Technique: Paired axial CT (left) and PSMA PET (right), 68Ga tracer. slice position z = -588 mm. PET matrix 256×256, 2.7 mm in-plane voxel size.
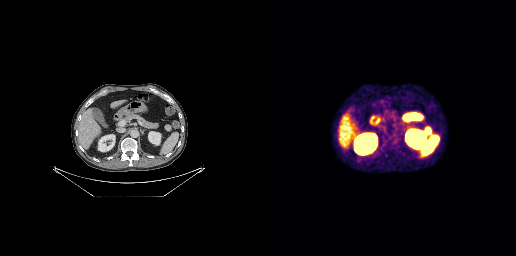
Findings: Coordinates are pixels of the whole 516×256 image, on the PET (right) panel. PSMA-avid tumor lesion bounding box (x1, y1, x2, y2): x1=424 y1=127 x2=430 y2=134.